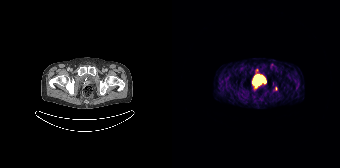
Technique: Paired axial CT (left) and PSMA PET (right), 68Ga-PSMA tracer. slice position z = -1388 mm. PET matrix 168×168, 4.1 mm in-plane voxel size.
Findings: Only PSMA-avid lesion pieces thinner than 2 PET voxels on this slice (not listed).